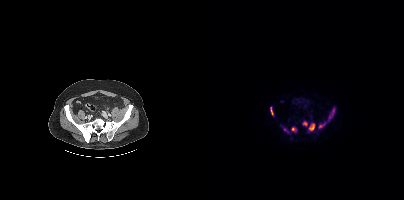
- Two-panel axial: CT | PSMA PET, 18F-PSMA tracer
Findings: Coordinates are pixels of the whole 404×200 image, on the PET (right) panel. PSMA-avid tumor lesion bounding boxes (x0, y0)-(x1, y1): (309, 123)-(314, 130) | (291, 127)-(296, 132) | (329, 108)-(334, 118) | (270, 107)-(273, 115) | (319, 123)-(325, 127) | (303, 122)-(307, 125). Small PSMA-avid focus (2 to 4 PET voxels across) near (center x, center y): (284, 129).